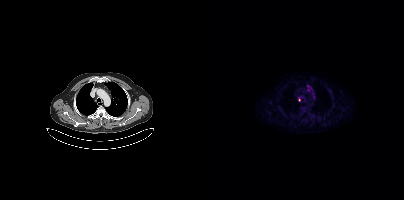
{"modality":"PSMA PET/CT","view":"axial","tracer":"[18F]PSMA-1007","image_size":[404,200],"boxes_on":"pet_panel","coord_format":"x0,y0,x1,y1","partial":true,"lesion_bboxes":[[307,85,311,90]],"small_foci_centers":[[299,99]]}